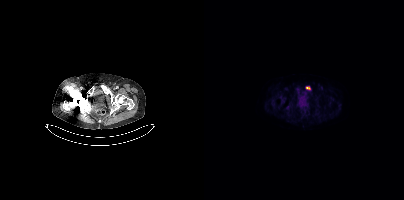
Coordinates are pixels of the whole 404×200 image, on the PET (right) panel. PSMA-avid tumor lesion bounding box (x0, y0)-(x1, y1): (306, 86)-(310, 89).